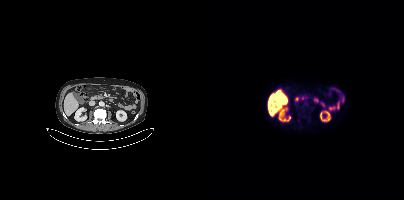
{"image_size":[404,200],"boxes_on":"pet_panel","coord_format":"x0,y0,x1,y1","psma_avid_lesions":false,"modality":"PSMA PET/CT","view":"axial","tracer":"18F-PSMA"}